Left: CT. Right: PSMA PET, same axial level, [18F]PSMA-1007 tracer.
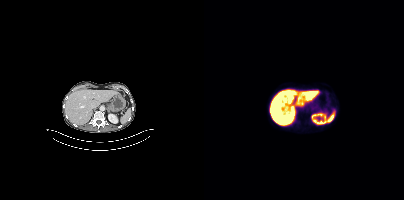
No PSMA-avid tumor lesions on this slice.